modality: PSMA PET/CT | tracer: 68Ga-PSMA | view: axial
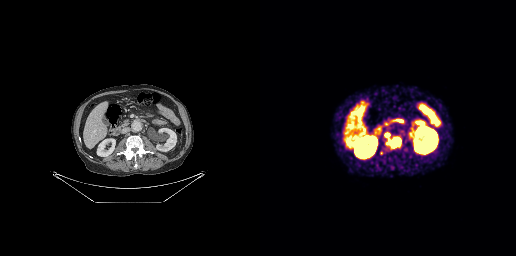
Coordinates are pixels of the whole 516×256 image, on the PET (right) panel. (showing 3 of 4 foci) PSMA-avid tumor lesion bounding boxes (x0,y0,x1,y1): [386,138,400,146], [385,133,389,136]. Small PSMA-avid focus (2 to 4 PET voxels across) near (center x, center y): (381, 153).